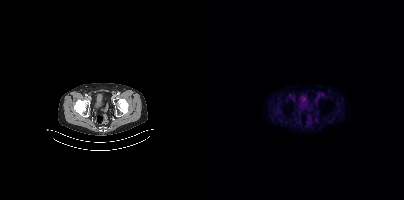
Left: CT. Right: PSMA PET, same axial level, 18F-PSMA tracer. Acquired on Siemens Biograph mCT Flow 20. Slice position z = -913 mm. PET matrix 200×200, 4.1 mm in-plane voxel size. This slice has no annotated PSMA-avid lesion.